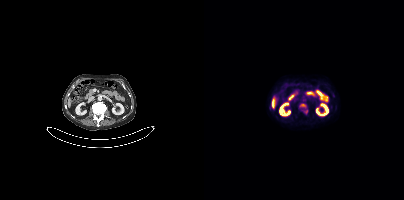
Coordinates are pixels of the whole 404×200 image, on the PET (right) panel. PSMA-avid tumor lesion bounding box (x1, y1, x2, y2): x1=299 y1=103 x2=306 y2=108. Small PSMA-avid focus (2 to 4 PET voxels across) near (center x, center y): (305, 111).